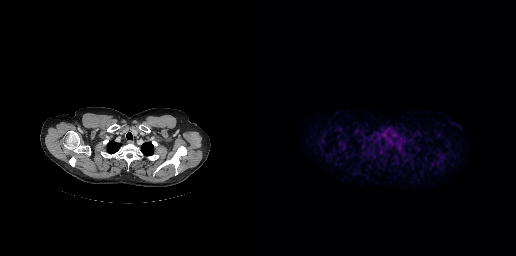
This slice has no annotated PSMA-avid lesion.